redaction: privacy mask over head | modality: PSMA PET/CT | tracer: 18F-PSMA | view: axial | PET matrix: 200×200
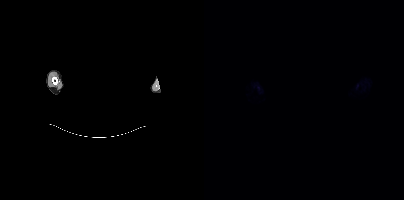
No PSMA-avid tumor lesions on this slice.